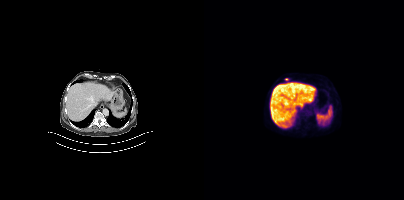
Coordinates are pixels of the whole 404×200 image, on the PET (right) panel. Small PSMA-avid focus (2 to 4 PET voxels across) near (center x, center y): (286, 79).